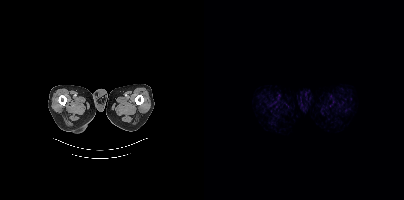
{"modality":"PSMA PET/CT","view":"axial","tracer":"[18F]PSMA-1007","image_size":[404,200],"boxes_on":"pet_panel","coord_format":"x0,y0,x1,y1","psma_avid_lesions":false}